modality: PSMA PET/CT | tracer: 68Ga | view: axial | PET matrix: 256×256
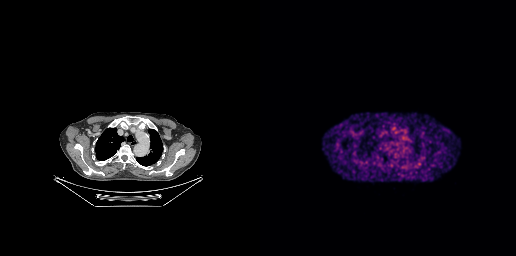
No PSMA-avid tumor lesions on this slice.